modality: PSMA PET/CT | tracer: [18F]PSMA-1007 | view: axial
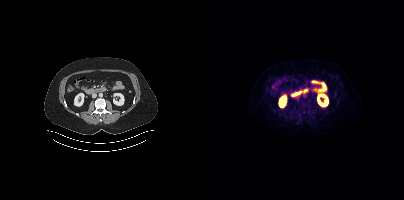
Negative for PSMA-avid disease on this slice.